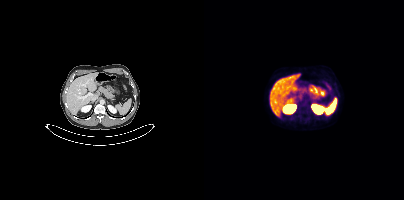
Findings: Negative for PSMA-avid disease on this slice.
Technique: Paired axial CT (left) and PSMA PET (right), [18F]PSMA-1007 tracer. slice 205 of 393.